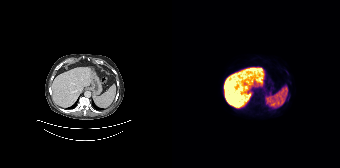
Findings: Coordinates are pixels of the whole 340×168 image, on the PET (right) panel. Small PSMA-avid focus (2 to 4 PET voxels across) near (center x, center y): (287, 98).
- Paired axial CT (left) and PSMA PET (right), 18F tracer